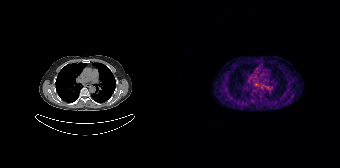
Two-panel axial: CT | PSMA PET, 68Ga-PSMA tracer. Acquired on Siemens Biograph 64-4R TruePoint. Slice 135 of 195. PET matrix 168×168, 4.1 mm in-plane voxel size. Coordinates are pixels of the whole 340×168 image, on the PET (right) panel. Small PSMA-avid focus (2 to 4 PET voxels across) near (center x, center y): (255, 84).